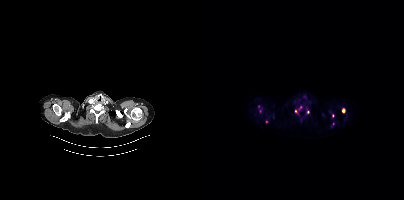
Coordinates are pixels of the whole 404×200 image, on the PET (right) panel. (showing 4 of 9 foci) PSMA-avid tumor lesion bounding box (x1, y1, x2, y2): x1=342 y1=108 x2=345 y2=112. Small PSMA-avid foci (2 to 4 PET voxels across) near (center x, center y): (308, 112); (295, 111); (332, 115).
modality: PSMA PET/CT | tracer: 18F | view: axial | PET matrix: 200×200